- Two-panel axial: CT | PSMA PET, 18F-PSMA tracer
- slice 208 of 299
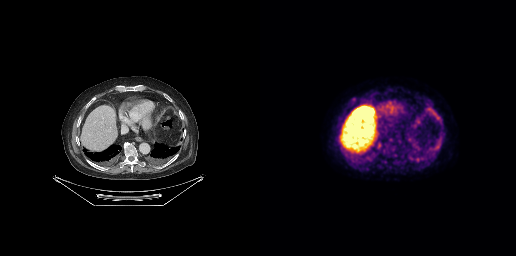
Findings: Coordinates are pixels of the whole 516×256 image, on the PET (right) panel. (showing 9 of 10 foci) PSMA-avid tumor lesion bounding boxes (x0, y0)-(x1, y1): (428, 142)-(440, 157); (427, 108)-(440, 121); (415, 117)-(421, 124); (377, 142)-(381, 148); (408, 138)-(412, 141); (409, 157)-(413, 159); (413, 140)-(415, 144). Small PSMA-avid foci (2 to 4 PET voxels across) near (center x, center y): (353, 99); (416, 159).